redaction: rectangular block over head set to black | modality: PSMA PET/CT | tracer: 18F | view: axial
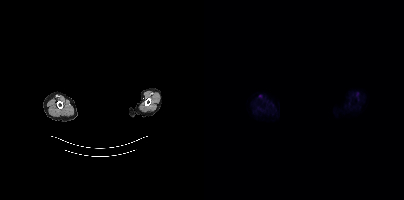
No PSMA-avid tumor lesions on this slice.